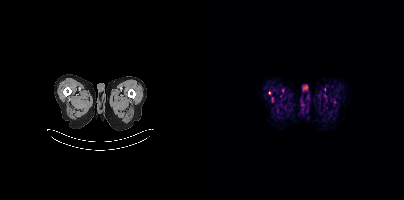
Coordinates are pixels of the whole 404×200 image, on the PET (right) panel. Small PSMA-avid focus (2 to 4 PET voxels across) near (center x, center y): (269, 92).
modality: PSMA PET/CT | tracer: [18F]PSMA-1007 | view: axial | PET matrix: 200×200